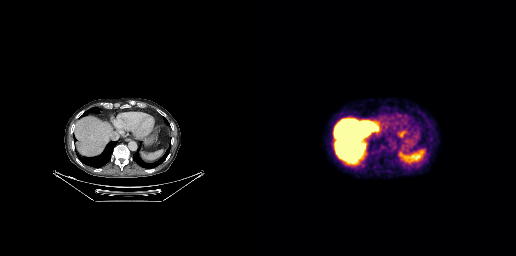
Left: CT. Right: PSMA PET, same axial level, [18F]PSMA-1007 tracer. Acquired on GE Discovery 690. Slice position z = -330 mm. This slice has no annotated PSMA-avid lesion.